Technique: Left: CT. Right: PSMA PET, same axial level, 18F-PSMA tracer.
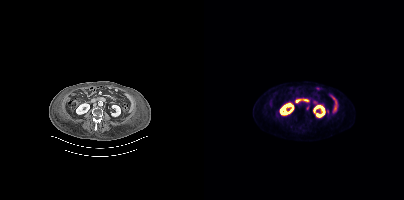
Findings: Coordinates are pixels of the whole 404×200 image, on the PET (right) panel. Small PSMA-avid focus (2 to 4 PET voxels across) near (center x, center y): (307, 107).